Left: CT. Right: PSMA PET, same axial level, 68Ga tracer. Slice position z = -969 mm. PET matrix 168×168, 4.1 mm in-plane voxel size.
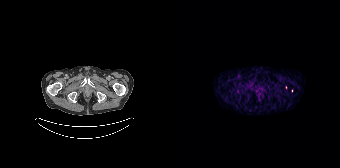
Only PSMA-avid lesion pieces thinner than 2 PET voxels on this slice (not listed).